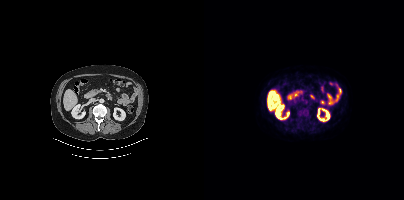
Left: CT. Right: PSMA PET, same axial level, 18F tracer. Slice position z = -1139 mm. PET matrix 200×200, 4.1 mm in-plane voxel size.
Coordinates are pixels of the whole 404×200 image, on the PET (right) panel. PSMA-avid tumor lesion bounding boxes (partial; 1 more focus not listed):
| # | x0 | y0 | x1 | y1 |
|---|---|---|---|---|
| 1 | 297 | 105 | 308 | 116 |
Small PSMA-avid focus (2 to 4 PET voxels across) near (center x, center y): (297, 120).